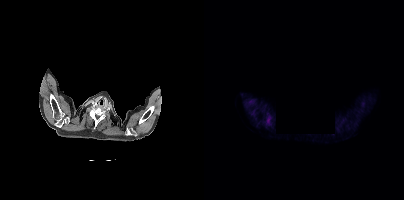
- Two-panel axial: CT | PSMA PET, 18F-PSMA tracer
- acquired on Siemens Biograph mCT Flow 20
- slice 369 of 431
- a region was redacted for de-identification by setting it to black
Findings: Negative for PSMA-avid disease on this slice.